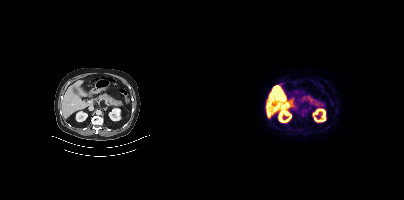
No PSMA-avid tumor lesions on this slice.